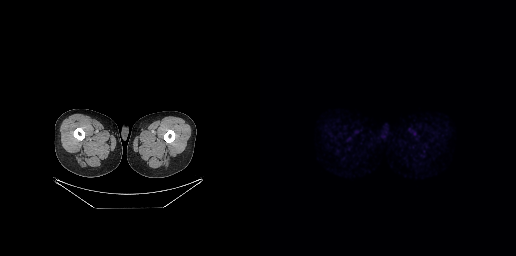
Negative for PSMA-avid disease on this slice. Paired axial CT (left) and PSMA PET (right), 18F-PSMA tracer. PET matrix 256×256, 2.7 mm in-plane voxel size.